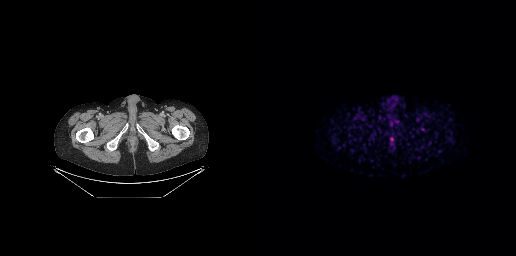
modality: PSMA PET/CT | tracer: [68Ga]Ga-PSMA-11 | view: axial | PET matrix: 256×256
This slice has no annotated PSMA-avid lesion.